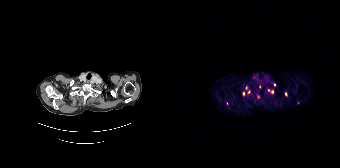
Left: CT. Right: PSMA PET, same axial level, 68Ga-PSMA tracer. PET matrix 168×168, 4.1 mm in-plane voxel size. Coordinates are pixels of the whole 340×168 image, on the PET (right) panel. (showing 8 of 11 foci) Small PSMA-avid foci (2 to 4 PET voxels across) near (center x, center y): (249, 91); (246, 88); (243, 93); (258, 97); (298, 103); (274, 84); (272, 91); (286, 94).